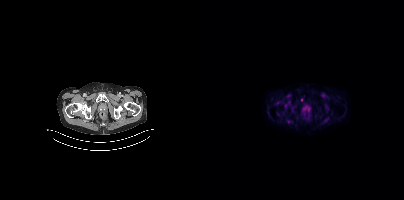
{"image_size":[404,200],"boxes_on":"pet_panel","coord_format":"x0,y0,x1,y1","lesion_bboxes":[],"small_foci_centers":[[301,100]],"modality":"PSMA PET/CT","view":"axial","tracer":"[18F]PSMA-1007"}